Technique: Left: CT. Right: PSMA PET, same axial level, [18F]PSMA-1007 tracer. acquired on Siemens Biograph mCT Flow 20. PET matrix 200×200, 4.1 mm in-plane voxel size.
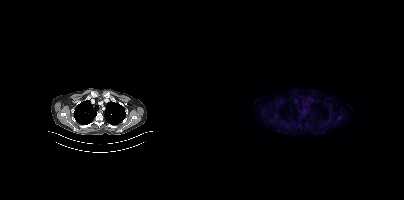
Findings: Coordinates are pixels of the whole 404×200 image, on the PET (right) panel. Small PSMA-avid focus (2 to 4 PET voxels across) near (center x, center y): (339, 117).